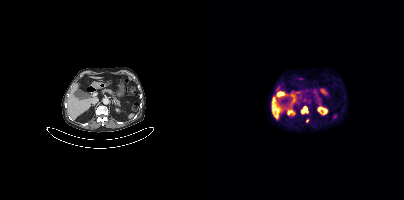
Left: CT. Right: PSMA PET, same axial level, 18F-PSMA tracer. Coordinates are pixels of the whole 404×200 image, on the PET (right) panel. PSMA-avid tumor lesion bounding box (x0,y0,x1,y1): [301,106,308,113]. Small PSMA-avid focus (2 to 4 PET voxels across) near (center x, center y): (307, 120).